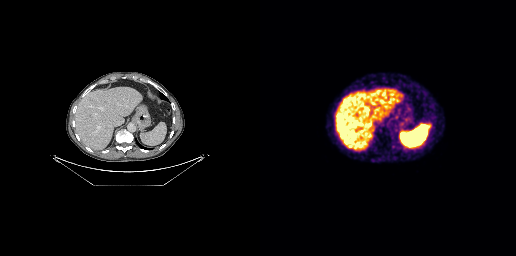
Coordinates are pixels of the whole 516×256 image, on the PET (right) panel. PSMA-avid tumor lesion bounding box (x1, y1, x2, y2): x1=427 y1=123 x2=431 y2=127.